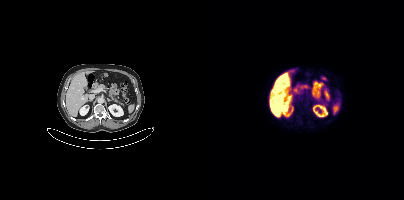
Coordinates are pixels of the whole 404×200 image, on the PET (right) panel. (showing 1 of 2 foci) PSMA-avid tumor lesion bounding box (x0, y0)-(x1, y1): (296, 96)-(300, 100). Paired axial CT (left) and PSMA PET (right), [18F]PSMA-1007 tracer.